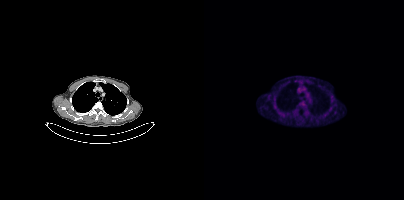
Coordinates are pixels of the whole 404×200 image, on the PET (right) panel. Small PSMA-avid focus (2 to 4 PET voxels across) near (center x, center y): (331, 96). Paired axial CT (left) and PSMA PET (right), 18F tracer. Acquired on Siemens Biograph mCT Flow 20. PET matrix 200×200, 4.1 mm in-plane voxel size.